Technique: Left: CT. Right: PSMA PET, same axial level, [18F]PSMA-1007 tracer.
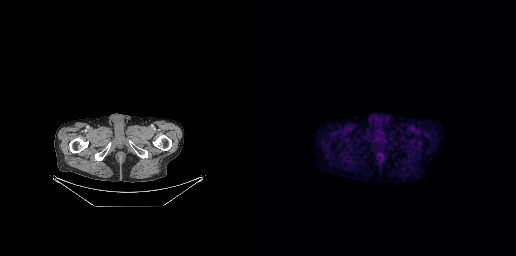
Findings: No PSMA-avid tumor lesions on this slice.